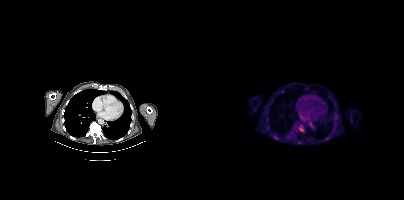
{"image_size":[404,200],"boxes_on":"pet_panel","coord_format":"x0,y0,x1,y1","partial":true,"lesion_bboxes":[[298,126,304,131],[297,141,301,144],[335,115,337,119]],"modality":"PSMA PET/CT","view":"axial","tracer":"[18F]PSMA-1007"}